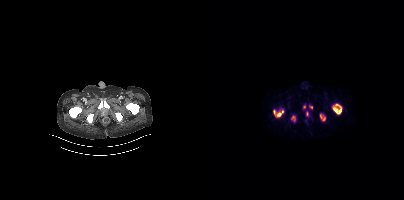
This slice has no annotated PSMA-avid lesion.